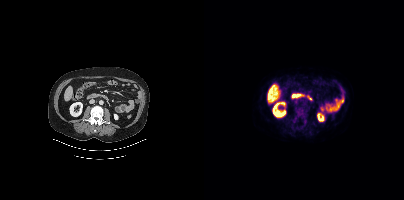
No PSMA-avid tumor lesions on this slice. Two-panel axial: CT | PSMA PET, 18F-PSMA tracer. Slice 191 of 462.